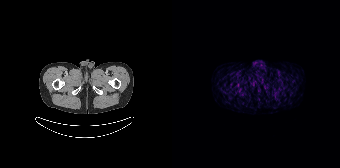
modality: PSMA PET/CT | tracer: [68Ga]Ga-PSMA-11 | view: axial | PET matrix: 168×168
This slice has no annotated PSMA-avid lesion.